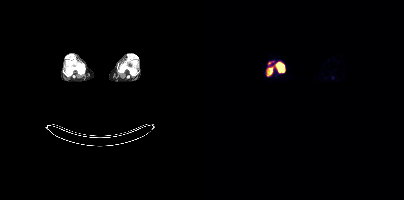
Findings: Coordinates are pixels of the whole 404×200 image, on the PET (right) panel. PSMA-avid tumor lesion bounding boxes (x1, y1, x2, y2): x1=276 y1=62 x2=284 y2=72 | x1=267 y1=68 x2=272 y2=75. Small PSMA-avid focus (2 to 4 PET voxels across) near (center x, center y): (269, 63).
Technique: Left: CT. Right: PSMA PET, same axial level, 18F tracer. acquired on Siemens Biograph mCT Flow 20. PET matrix 200×200, 4.1 mm in-plane voxel size.